Left: CT. Right: PSMA PET, same axial level, 18F tracer. Acquired on Siemens Biograph mCT Flow 20. Slice 134 of 464. PET matrix 200×200, 4.1 mm in-plane voxel size.
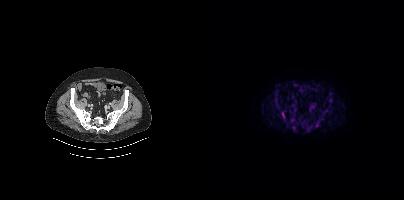
Coordinates are pixels of the whole 404×200 image, on the PET (right) panel. PSMA-avid tumor lesion bounding boxes (x1, y1, x2, y2): x1=291 y1=120 x2=297 y2=130 | x1=275 y1=99 x2=280 y2=109 | x1=327 y1=96 x2=333 y2=103 | x1=281 y1=111 x2=285 y2=119 | x1=315 y1=121 x2=319 y2=126 | x1=323 y1=108 x2=328 y2=113 | x1=307 y1=127 x2=311 y2=131. Small PSMA-avid foci (2 to 4 PET voxels across) near (center x, center y): (295, 110) | (276, 91).